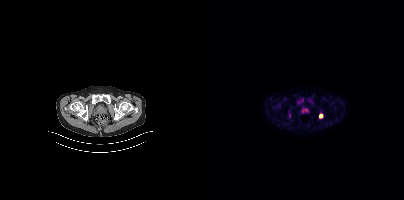
modality: PSMA PET/CT | tracer: 18F-PSMA | view: axial
Coordinates are pixels of the whole 404×200 image, on the PET (right) panel. Small PSMA-avid foci (2 to 4 PET voxels across) near (center x, center y): (320, 115), (311, 100).